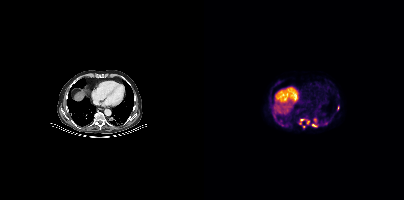
Coordinates are pixels of the whole 404×200 image, on the PET (right) panel. (showing 6 of 8 foci) PSMA-avid tumor lesion bounding box (x0,y0,x1,y1): [312,124,317,126]. Small PSMA-avid foci (2 to 4 PET voxels across) near (center x, center y): (308, 122); (315, 119); (302, 119); (304, 126); (300, 123).